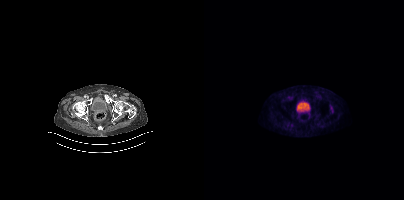
Negative for PSMA-avid disease on this slice. Paired axial CT (left) and PSMA PET (right), 18F-PSMA tracer. Slice 48 of 373.